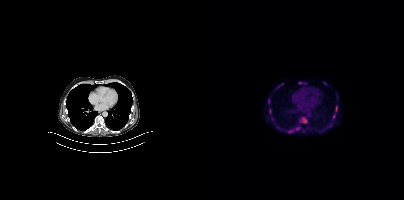
Coordinates are pixels of the whole 404×200 image, on the PET (right) panel. (showing 8 of 10 foci) PSMA-avid tumor lesion bounding boxes (x0, y0)-(x1, y1): (299, 117)-(307, 123) | (298, 82)-(306, 84) | (335, 105)-(337, 111) | (333, 114)-(335, 119) | (268, 99)-(270, 103) | (288, 130)-(292, 132). Small PSMA-avid foci (2 to 4 PET voxels across) near (center x, center y): (297, 128) | (277, 87).